Technique: Paired axial CT (left) and PSMA PET (right), 68Ga-PSMA tracer.
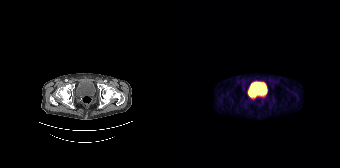
Findings: Only PSMA-avid lesion pieces thinner than 2 PET voxels on this slice (not listed).